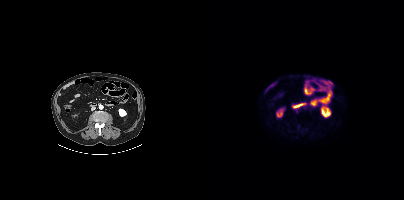
- Left: CT. Right: PSMA PET, same axial level, 18F-PSMA tracer
- acquired on Siemens Biograph mCT Flow 20
Findings: This slice has no annotated PSMA-avid lesion.